Left: CT. Right: PSMA PET, same axial level, [18F]PSMA-1007 tracer. Slice position z = -983 mm. PET matrix 200×200, 4.1 mm in-plane voxel size.
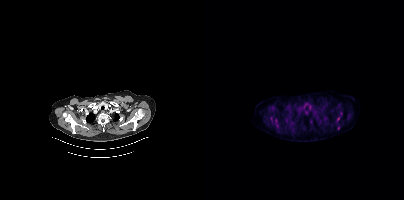
Coordinates are pixels of the whole 404×200 image, on the PET (right) panel. PSMA-avid tumor lesion bounding box (x1, y1, x2, y2): x1=337 y1=117 x2=339 y2=121. Small PSMA-avid foci (2 to 4 PET voxels across) near (center x, center y): (341, 113); (338, 128).